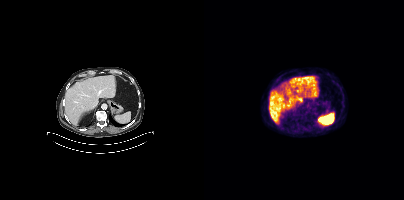
No PSMA-avid tumor lesions on this slice.